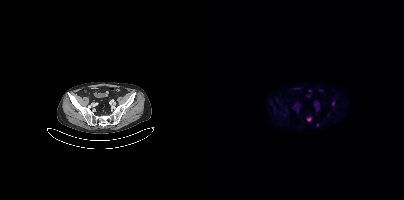
Paired axial CT (left) and PSMA PET (right), 18F tracer. Coordinates are pixels of the whole 404×200 image, on the PET (right) panel. (showing 2 of 3 foci) Small PSMA-avid foci (2 to 4 PET voxels across) near (center x, center y): (308, 119) | (317, 124).